Left: CT. Right: PSMA PET, same axial level, [18F]PSMA-1007 tracer. Slice 226 of 263.
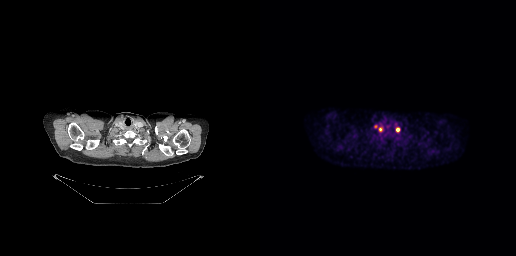
Coordinates are pixels of the whole 516×256 image, on the PET (right) panel. PSMA-avid tumor lesion bounding boxes:
| # | x0 | y0 | x1 | y1 |
|---|---|---|---|---|
| 1 | 396 | 127 | 399 | 131 |
Small PSMA-avid focus (2 to 4 PET voxels across) near (center x, center y): (380, 129).